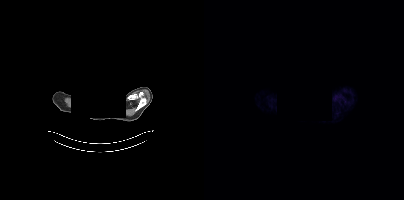
Negative for PSMA-avid disease on this slice. Paired axial CT (left) and PSMA PET (right), 68Ga tracer. Acquired on Siemens Biograph mCT Flow 20. Slice position z = -876 mm. An anonymization step blacked out a rectangle over the head in this scan.